Technique: Paired axial CT (left) and PSMA PET (right), 68Ga-PSMA tracer. acquired on GE Discovery 690. slice position z = -789 mm. PET matrix 256×256, 2.7 mm in-plane voxel size.
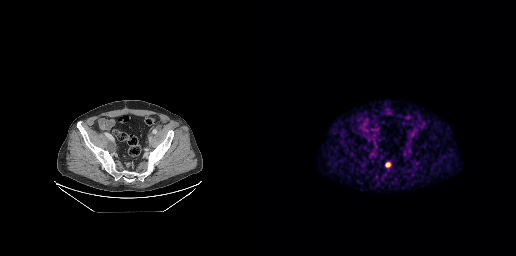
Findings: Coordinates are pixels of the whole 516×256 image, on the PET (right) panel. PSMA-avid tumor lesion bounding box (x0, y0)-(x1, y1): (385, 162)-(390, 167).